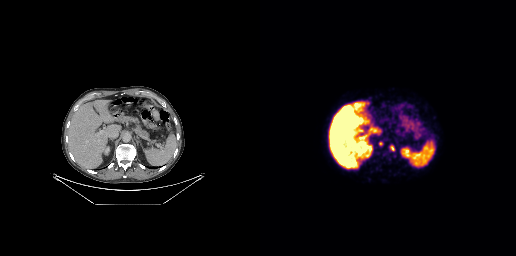
{"modality":"PSMA PET/CT","view":"axial","tracer":"18F-PSMA","image_size":[516,256],"boxes_on":"pet_panel","coord_format":"x0,y0,x1,y1","lesion_bboxes":[[389,145,394,151],[379,141,382,145]]}